Left: CT. Right: PSMA PET, same axial level, 18F tracer.
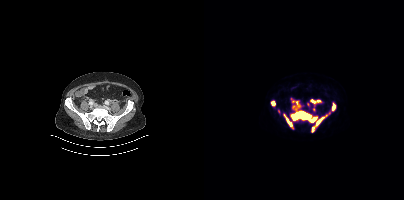
Coordinates are pixels of the whole 404×200 image, on the PET (right) panel. PSMA-avid tumor lesion bounding boxes (partial; 2 more foci not listed):
| # | x0 | y0 | x1 | y1 |
|---|---|---|---|---|
| 1 | 290 | 101 | 327 | 132 |
| 2 | 284 | 114 | 293 | 128 |
| 3 | 310 | 99 | 321 | 103 |
| 4 | 332 | 103 | 335 | 110 |
| 5 | 271 | 101 | 275 | 105 |
Small PSMA-avid foci (2 to 4 PET voxels across) near (center x, center y): (293, 101); (313, 109).